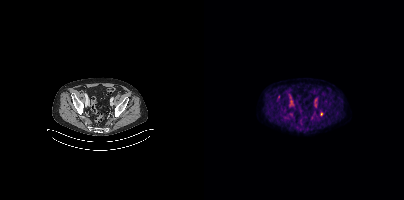
Coordinates are pixels of the whole 404×200 image, on the PET (right) panel. Small PSMA-avid foci (2 to 4 PET voxels across) near (center x, center y): (321, 114) (278, 96).